- Left: CT. Right: PSMA PET, same axial level, [18F]PSMA-1007 tracer
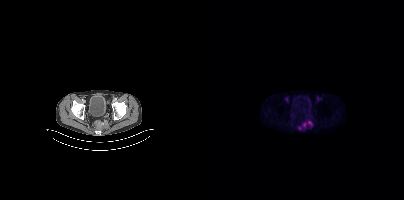
Findings: Coordinates are pixels of the whole 404×200 image, on the PET (right) panel. PSMA-avid tumor lesion bounding boxes (x0, y0)-(x1, y1): (308, 121)-(312, 125); (298, 126)-(300, 130). Small PSMA-avid focus (2 to 4 PET voxels across) near (center x, center y): (304, 124).